- Two-panel axial: CT | PSMA PET, [18F]PSMA-1007 tracer
- slice position z = -898 mm
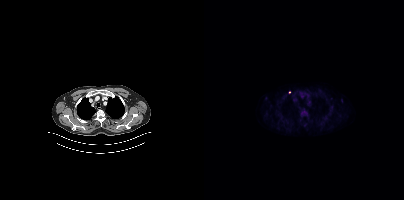
Findings: Only PSMA-avid lesion pieces thinner than 2 PET voxels on this slice (not listed).